Technique: Paired axial CT (left) and PSMA PET (right), 18F tracer. acquired on Siemens Biograph mCT Flow 20.
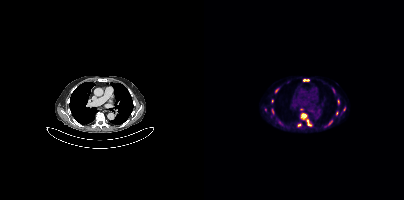
Findings: Coordinates are pixels of the whole 404×200 image, on the PET (right) panel. (showing 10 of 12 foci) PSMA-avid tumor lesion bounding boxes (x1, y1, x2, y2): x1=301 y1=113 x2=311 y2=126 | x1=303 y1=79 x2=309 y2=81 | x1=328 y1=121 x2=331 y2=125 | x1=272 y1=109 x2=273 y2=113. Small PSMA-avid foci (2 to 4 PET voxels across) near (center x, center y): (276, 90) | (299, 125) | (338, 101) | (272, 101) | (336, 113) | (344, 109).